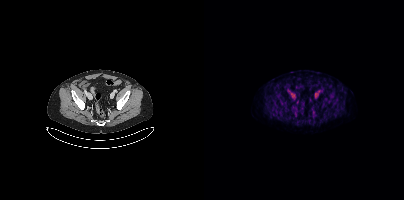
This slice has no annotated PSMA-avid lesion.